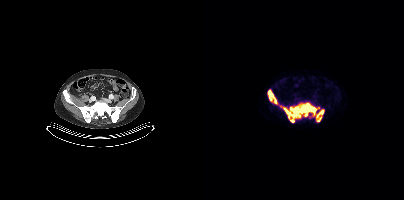
modality: PSMA PET/CT | tracer: 18F | view: axial | PET matrix: 200×200
Coordinates are pixels of the whole 404×200 image, on the PET (right) panel. PSMA-avid tumor lesion bounding boxes (x0,y0,x1,y1): [283,103,316,118] [268,90,277,103] [316,110,323,121] [290,120,294,122]. Small PSMA-avid focus (2 to 4 PET voxels across) near (center x, center y): (306, 114).